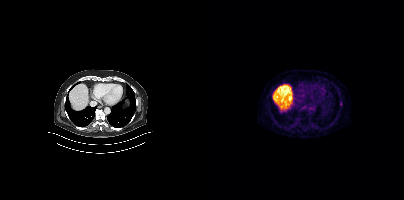
Left: CT. Right: PSMA PET, same axial level, [68Ga]Ga-PSMA-11 tracer. Slice position z = -855 mm. PET matrix 200×200, 4.1 mm in-plane voxel size. Coordinates are pixels of the whole 404×200 image, on the PET (right) panel. Small PSMA-avid focus (2 to 4 PET voxels across) near (center x, center y): (341, 103).